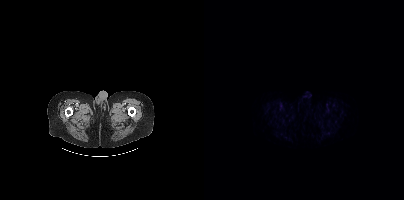
{"image_size":[404,200],"boxes_on":"pet_panel","coord_format":"x0,y0,x1,y1","psma_avid_lesions":false,"modality":"PSMA PET/CT","view":"axial","tracer":"[18F]PSMA-1007"}